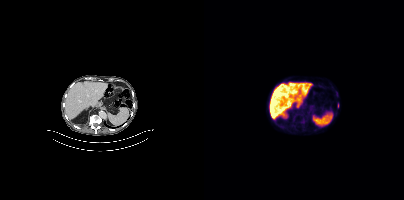
Only PSMA-avid lesion pieces thinner than 2 PET voxels on this slice (not listed).